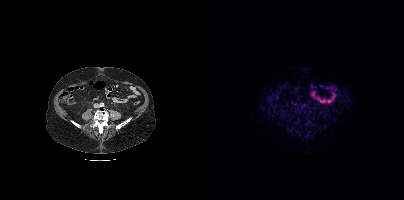
{"modality":"PSMA PET/CT","view":"axial","tracer":"68Ga","image_size":[404,200],"boxes_on":"pet_panel","coord_format":"x0,y0,x1,y1","psma_avid_lesions":false}